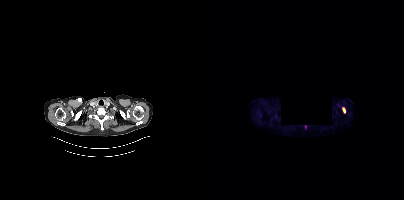
Findings: Coordinates are pixels of the whole 404×200 image, on the PET (right) panel. PSMA-avid tumor lesion bounding box (x1, y1, x2, y2): x1=342 y1=107 x2=345 y2=113.
Technique: Two-panel axial: CT | PSMA PET, 18F-PSMA tracer. acquired on Siemens Biograph mCT Flow 20. slice position z = -366 mm. PET matrix 200×200, 4.1 mm in-plane voxel size.
Note: Some pixels were blanked for anonymization.